Technique: Paired axial CT (left) and PSMA PET (right), 68Ga-PSMA tracer. PET matrix 256×256, 2.7 mm in-plane voxel size.
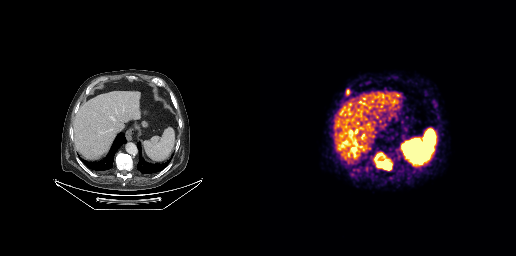
Findings: Coordinates are pixels of the whole 516×256 image, on the PET (right) panel. PSMA-avid tumor lesion bounding box (x0, y0)-(x1, y1): (374, 152)-(392, 170).